- Two-panel axial: CT | PSMA PET, 18F-PSMA tracer
- slice position z = -188 mm
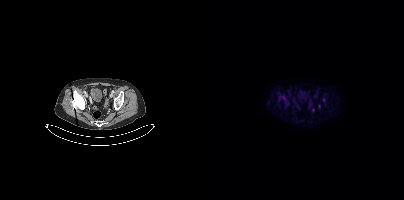
Findings: Coordinates are pixels of the whole 404×200 image, on the PET (right) panel. Small PSMA-avid foci (2 to 4 PET voxels across) near (center x, center y): (323, 99) (319, 106) (313, 110).